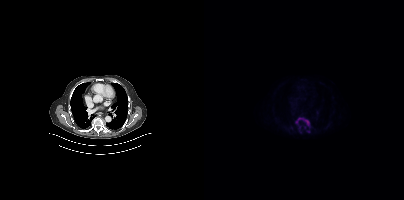
- Paired axial CT (left) and PSMA PET (right), 18F tracer
- slice 283 of 395
- PET matrix 200×200, 4.1 mm in-plane voxel size
Findings: Coordinates are pixels of the whole 404×200 image, on the PET (right) panel. PSMA-avid tumor lesion bounding boxes (x0,y0,x1,y1): [295,119,309,130], [307,127,310,132]. Small PSMA-avid focus (2 to 4 PET voxels across) near (center x, center y): (304, 127).